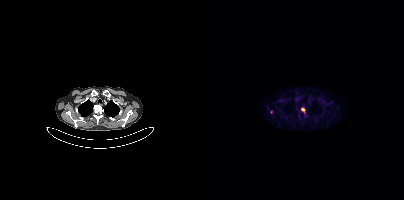
Coordinates are pixels of the whole 404×200 image, on the PET (right) panel. (showing 2 of 3 foci) Small PSMA-avid foci (2 to 4 PET voxels across) near (center x, center y): (302, 109); (271, 112).